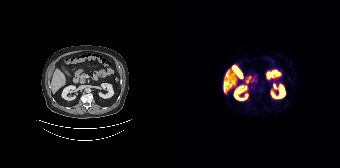
Two-panel axial: CT | PSMA PET, [18F]PSMA-1007 tracer. Acquired on Siemens Biograph 64-4R TruePoint. PET matrix 168×168, 4.1 mm in-plane voxel size. No tumor lesions annotated on this slice.